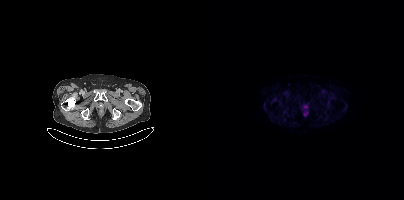
{"modality":"PSMA PET/CT","view":"axial","tracer":"[18F]PSMA-1007","image_size":[404,200],"boxes_on":"pet_panel","coord_format":"x0,y0,x1,y1","psma_avid_lesions":false}